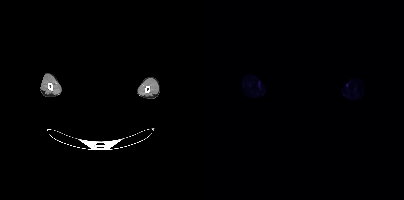
Findings: Negative for PSMA-avid disease on this slice.
- Two-panel axial: CT | PSMA PET, 18F tracer
- PET matrix 200×200, 4.1 mm in-plane voxel size
- privacy masking over the head, with the pixels inside a rectangle set to black